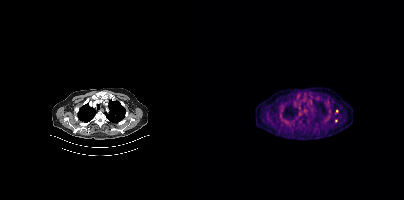
Coordinates are pixels of the whole 404×200 image, on the PET (right) panel. (showing 1 of 2 foci) Small PSMA-avid focus (2 to 4 PET voxels across) near (center x, center y): (336, 120).